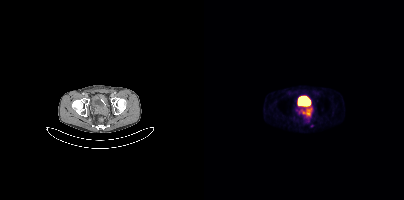
Left: CT. Right: PSMA PET, same axial level, 68Ga-PSMA tracer. Acquired on Siemens Biograph mCT Flow 20. Slice 66 of 409.
Coordinates are pixels of the whole 404×200 image, on the PET (right) panel. PSMA-avid tumor lesion bounding boxes:
| # | x0 | y0 | x1 | y1 |
|---|---|---|---|---|
| 1 | 301 | 107 | 312 | 116 |